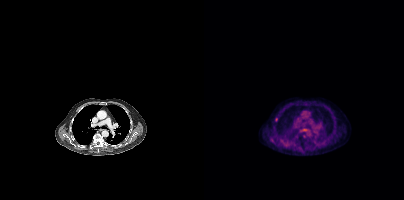
- Two-panel axial: CT | PSMA PET, 18F tracer
- slice 277 of 389
Findings: Coordinates are pixels of the whole 404×200 image, on the PET (right) panel. Small PSMA-avid foci (2 to 4 PET voxels across) near (center x, center y): (276, 119); (294, 144).